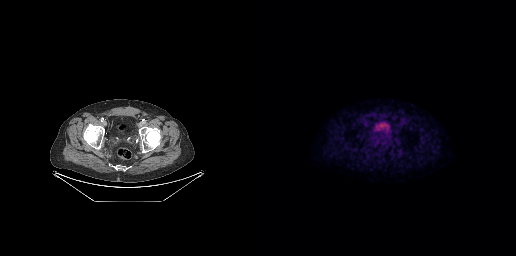
Two-panel axial: CT | PSMA PET, 18F tracer. Slice 74 of 263. PET matrix 256×256, 2.7 mm in-plane voxel size. This slice has no annotated PSMA-avid lesion.